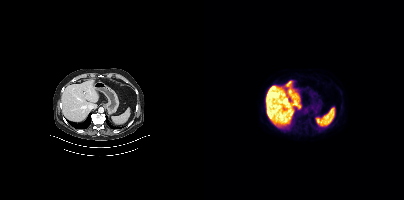
No PSMA-avid tumor lesions on this slice.